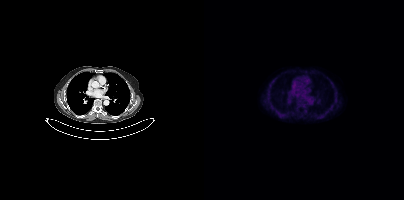
No PSMA-avid tumor lesions on this slice.